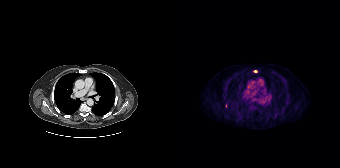
Coordinates are pixels of the whole 340×168 image, on the PET (right) panel. (showing 1 of 2 foci) Small PSMA-avid focus (2 to 4 PET voxels across) near (center x, center y): (255, 71). Two-panel axial: CT | PSMA PET, 18F-PSMA tracer. PET matrix 168×168, 4.1 mm in-plane voxel size.